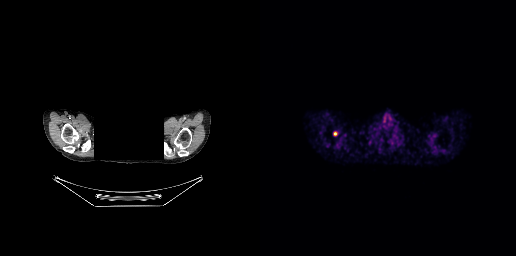
Face de-identified by blanking a block of the head. Two-panel axial: CT | PSMA PET, [68Ga]Ga-PSMA-11 tracer.
Coordinates are pixels of the whole 516×256 image, on the PET (right) panel. PSMA-avid tumor lesion bounding boxes:
| # | x0 | y0 | x1 | y1 |
|---|---|---|---|---|
| 1 | 333 | 131 | 337 | 135 |